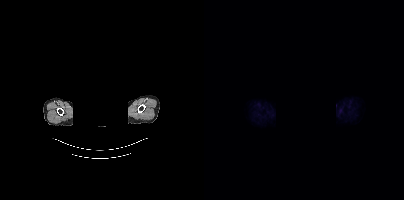
modality: PSMA PET/CT | tracer: 18F-PSMA | view: axial | redaction: head region blacked out before release
Negative for PSMA-avid disease on this slice.